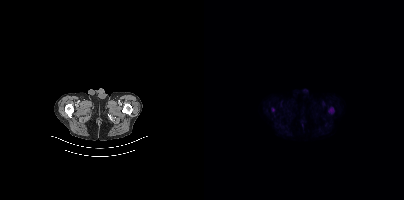
{"image_size":[404,200],"boxes_on":"pet_panel","coord_format":"x0,y0,x1,y1","partial":true,"lesion_bboxes":[[328,107,334,113]],"modality":"PSMA PET/CT","view":"axial","tracer":"[18F]PSMA-1007"}